- Paired axial CT (left) and PSMA PET (right), 18F-PSMA tracer
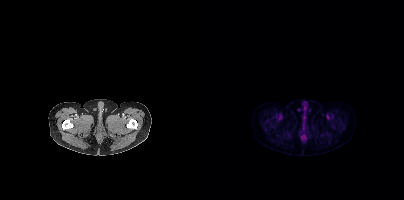
Findings: Negative for PSMA-avid disease on this slice.